Left: CT. Right: PSMA PET, same axial level, 18F-PSMA tracer. Acquired on Siemens Biograph mCT Flow 20. PET matrix 200×200, 4.1 mm in-plane voxel size.
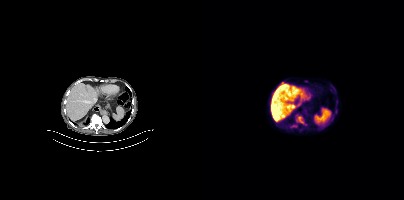
Coordinates are pixels of the whole 404×200 image, on the PET (right) panel. (showing 1 of 3 foci) PSMA-avid tumor lesion bounding box (x0,y0,x1,y1): [296,116,303,123].